modality: PSMA PET/CT | tracer: [18F]PSMA-1007 | view: axial
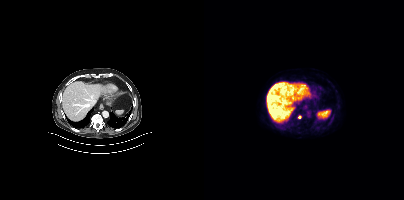
Coordinates are pixels of the whole 404×200 image, on the PET (right) panel. Small PSMA-avid focus (2 to 4 PET voxels across) near (center x, center y): (299, 117).